Left: CT. Right: PSMA PET, same axial level, [18F]PSMA-1007 tracer. Acquired on Siemens Biograph mCT Flow 20. Slice 1 of 403. PET matrix 200×200, 4.1 mm in-plane voxel size.
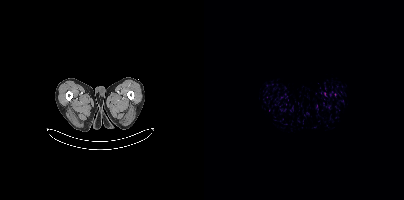
This slice has no annotated PSMA-avid lesion.